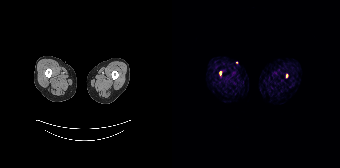
Technique: Left: CT. Right: PSMA PET, same axial level, 68Ga tracer.
Findings: Coordinates are pixels of the whole 340×168 image, on the PET (right) panel. Small PSMA-avid foci (2 to 4 PET voxels across) near (center x, center y): (220, 73) / (286, 75).